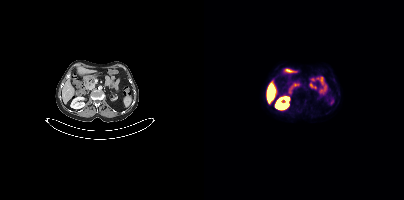
{"modality":"PSMA PET/CT","view":"axial","tracer":"18F","image_size":[404,200],"boxes_on":"pet_panel","coord_format":"x0,y0,x1,y1","psma_avid_lesions":false}